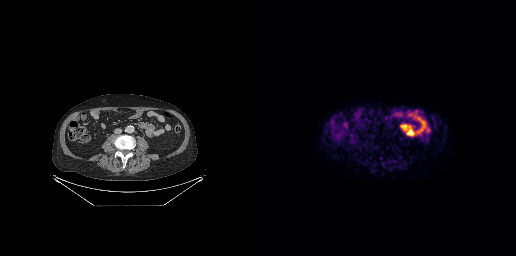
Technique: Left: CT. Right: PSMA PET, same axial level, 18F-PSMA tracer.
Findings: This slice has no annotated PSMA-avid lesion.